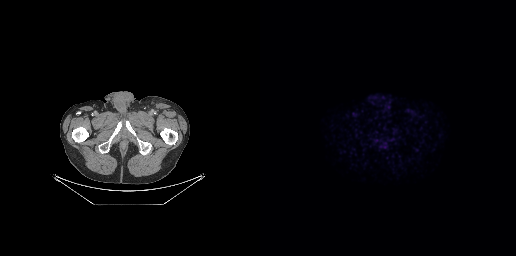
This slice has no annotated PSMA-avid lesion.
modality: PSMA PET/CT | tracer: 18F | view: axial